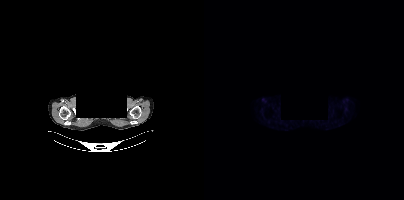
- a rectangle over the head was blacked out to remove identifiable facial features
- Paired axial CT (left) and PSMA PET (right), 18F-PSMA tracer
- acquired on Siemens Biograph mCT Flow 20
- slice position z = -310 mm
Findings: No PSMA-avid tumor lesions on this slice.